Technique: Left: CT. Right: PSMA PET, same axial level, 68Ga tracer. PET matrix 200×200, 4.1 mm in-plane voxel size.
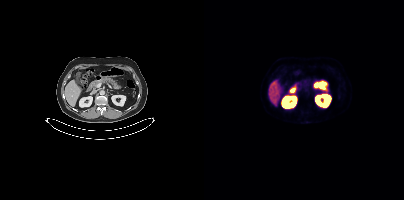
Findings: No PSMA-avid tumor lesions on this slice.